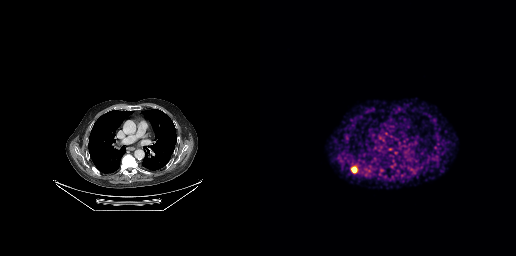
Technique: Left: CT. Right: PSMA PET, same axial level, 68Ga tracer. PET matrix 256×256, 2.7 mm in-plane voxel size.
Findings: Coordinates are pixels of the whole 516×256 image, on the PET (right) panel. (showing 3 of 4 foci) PSMA-avid tumor lesion bounding box (x0, y0)-(x1, y1): (351, 166)-(357, 172). Small PSMA-avid foci (2 to 4 PET voxels across) near (center x, center y): (390, 149) | (435, 147).